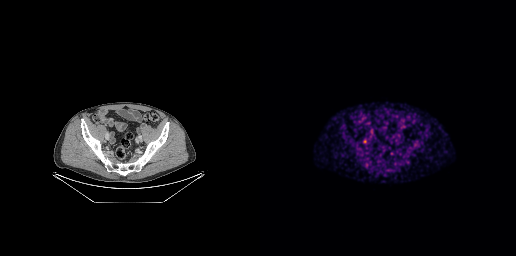
Coordinates are pixels of the whole 516×256 image, on the PET (right) panel. PSMA-avid tumor lesion bounding box (x0, y0)-(x1, y1): (363, 139)-(366, 143).
modality: PSMA PET/CT | tracer: 18F-PSMA | view: axial | PET matrix: 256×256